modality: PSMA PET/CT | tracer: 68Ga | view: axial | PET matrix: 200×200
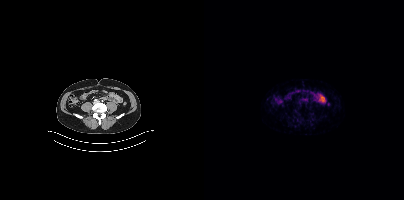
No tumor lesions annotated on this slice.